Left: CT. Right: PSMA PET, same axial level, 18F-PSMA tracer. PET matrix 200×200, 4.1 mm in-plane voxel size.
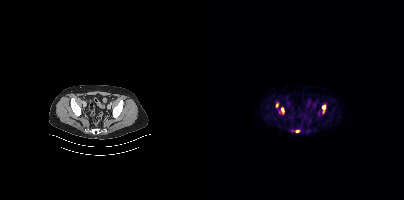
Coordinates are pixels of the whole 404×200 image, on the PET (right) panel. (showing 4 of 5 foci) PSMA-avid tumor lesion bounding boxes (x0, y0)-(x1, y1): (322, 105)-(325, 109) / (281, 107)-(284, 113) / (295, 130)-(299, 132). Small PSMA-avid focus (2 to 4 PET voxels across) near (center x, center y): (277, 104).